Two-panel axial: CT | PSMA PET, [18F]PSMA-1007 tracer. Slice position z = -980 mm.
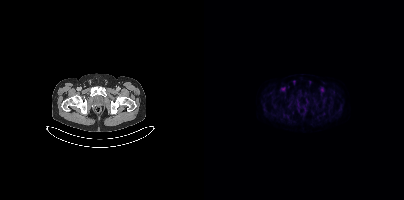
Negative for PSMA-avid disease on this slice.